Two-panel axial: CT | PSMA PET, 18F-PSMA tracer. Acquired on GE Discovery 690. PET matrix 256×256, 2.7 mm in-plane voxel size.
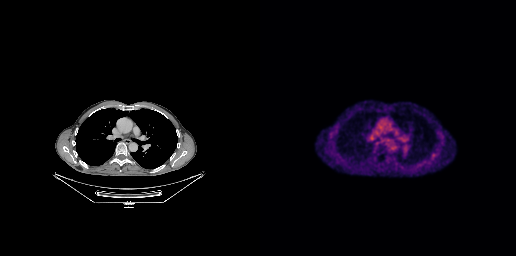
Coordinates are pixels of the whole 516×256 image, on the PET (right) panel. Small PSMA-avid focus (2 to 4 PET voxels across) near (center x, center y): (433, 154).